Technique: Two-panel axial: CT | PSMA PET, 18F-PSMA tracer. slice 191 of 448. PET matrix 200×200, 4.1 mm in-plane voxel size.
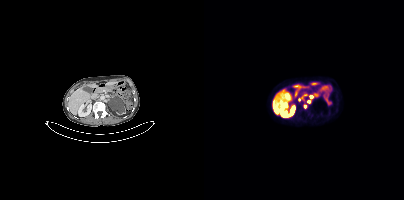
Findings: Coordinates are pixels of the whole 404×200 image, on the PET (right) panel. (showing 3 of 4 foci) PSMA-avid tumor lesion bounding box (x0, y0)-(x1, y1): (302, 98)-(310, 103). Small PSMA-avid foci (2 to 4 PET voxels across) near (center x, center y): (311, 96) / (305, 106).